Left: CT. Right: PSMA PET, same axial level, 18F tracer. Acquired on Siemens Biograph mCT Flow 20. Slice 174 of 381.
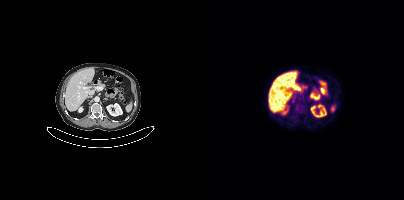
Only PSMA-avid lesion pieces thinner than 2 PET voxels on this slice (not listed).